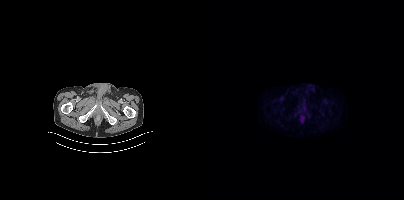
Negative for PSMA-avid disease on this slice.